Two-panel axial: CT | PSMA PET, [18F]PSMA-1007 tracer. Slice 343 of 429. PET matrix 200×200, 4.1 mm in-plane voxel size.
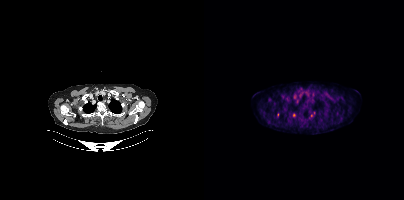
Coordinates are pixels of the whole 404×200 image, on the PET (right) panel. (showing 2 of 3 foci) Small PSMA-avid foci (2 to 4 PET voxels across) near (center x, center y): (277, 114) (293, 115).